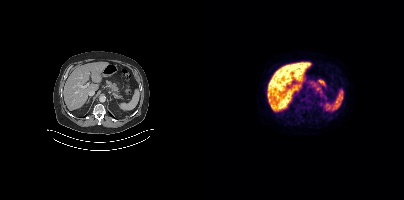
{"modality":"PSMA PET/CT","view":"axial","tracer":"18F-PSMA","image_size":[404,200],"boxes_on":"pet_panel","coord_format":"x0,y0,x1,y1","lesion_bboxes":[[295,109,299,113],[310,101,313,105]]}